Left: CT. Right: PSMA PET, same axial level, [18F]PSMA-1007 tracer. PET matrix 200×200, 4.1 mm in-plane voxel size.
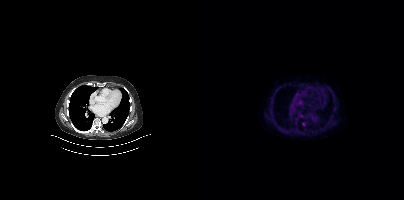
Only PSMA-avid lesion pieces thinner than 2 PET voxels on this slice (not listed).